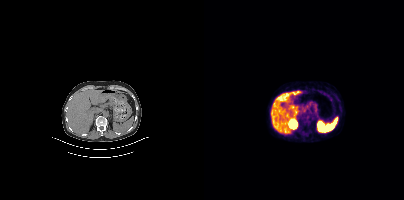
- Paired axial CT (left) and PSMA PET (right), 68Ga-PSMA tracer
- acquired on Siemens Biograph mCT Flow 20
- slice 209 of 409
Findings: Negative for PSMA-avid disease on this slice.